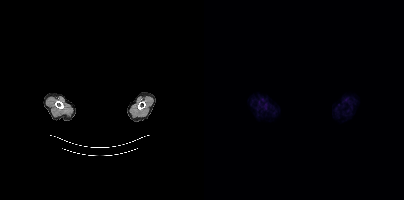
{"modality":"PSMA PET/CT","view":"axial","tracer":"18F-PSMA","image_size":[404,200],"boxes_on":"pet_panel","coord_format":"x0,y0,x1,y1","psma_avid_lesions":false,"deidentification":"rectangular block over head set to black"}